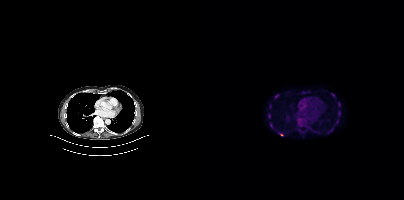
Paired axial CT (left) and PSMA PET (right), 18F tracer. PET matrix 200×200, 4.1 mm in-plane voxel size.
Coordinates are pixels of the whole 404×200 image, on the PET (right) panel. PSMA-avid tumor lesion bounding boxes:
| # | x0 | y0 | x1 | y1 |
|---|---|---|---|---|
| 1 | 338 | 111 | 340 | 116 |
| 2 | 270 | 123 | 273 | 128 |
| 3 | 338 | 102 | 340 | 106 |
| 4 | 275 | 94 | 278 | 98 |
Small PSMA-avid foci (2 to 4 PET voxels across) near (center x, center y): (270, 106); (269, 115); (337, 120); (281, 134); (333, 95).